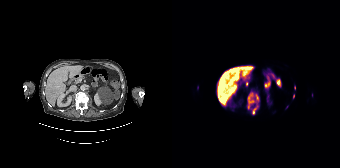
Left: CT. Right: PSMA PET, same axial level, [18F]PSMA-1007 tracer. Slice position z = -1094 mm. PET matrix 168×168, 4.1 mm in-plane voxel size. Coordinates are pixels of the whole 340×168 image, on the PET (right) panel. PSMA-avid tumor lesion bounding box (x1, y1, x2, y2): x1=247 y1=92 x2=259 y2=114. Small PSMA-avid foci (2 to 4 PET voxels across) near (center x, center y): (294, 88); (293, 96).